- Two-panel axial: CT | PSMA PET, 68Ga-PSMA tracer
- acquired on GE Discovery 690
- PET matrix 256×256, 2.7 mm in-plane voxel size
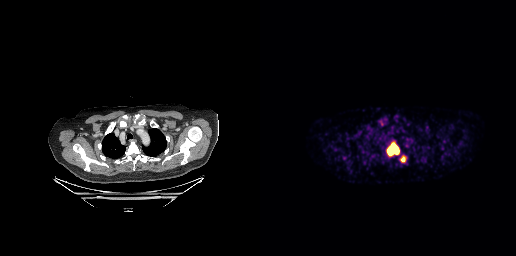
Findings: Coordinates are pixels of the whole 516×256 image, on the PET (right) panel. PSMA-avid tumor lesion bounding boxes (x1, y1, x2, y2): x1=387 y1=142 x2=399 y2=155; x1=401 y1=157 x2=404 y2=161.